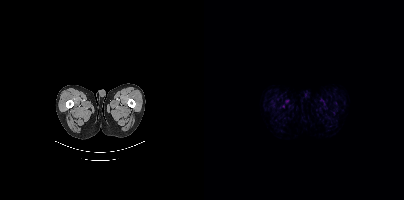
This slice has no annotated PSMA-avid lesion.